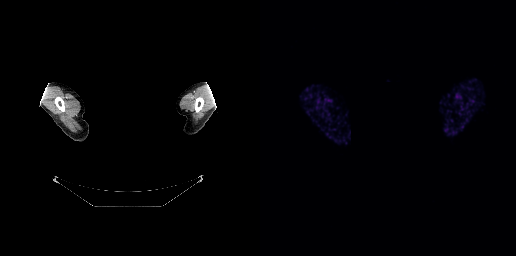
{"modality":"PSMA PET/CT","view":"axial","tracer":"68Ga","image_size":[516,256],"boxes_on":"pet_panel","coord_format":"x0,y0,x1,y1","deidentification":"privacy mask over head","psma_avid_lesions":false}